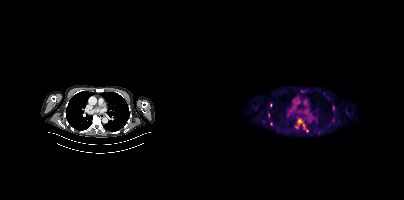
Findings: Coordinates are pixels of the whole 404×200 image, on the PET (right) panel. (showing 4 of 6 foci) Small PSMA-avid foci (2 to 4 PET voxels across) near (center x, center y): (299, 120); (333, 107); (271, 124); (303, 125).
Technique: Paired axial CT (left) and PSMA PET (right), 18F-PSMA tracer. slice 275 of 421. PET matrix 200×200, 4.1 mm in-plane voxel size.